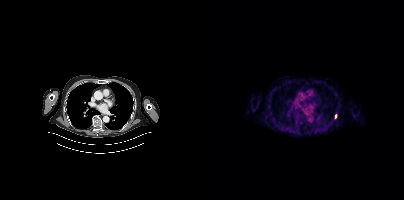
- Paired axial CT (left) and PSMA PET (right), 18F tracer
- acquired on Siemens Biograph mCT Flow 20
Findings: Coordinates are pixels of the whole 404×200 image, on the PET (right) panel. Small PSMA-avid focus (2 to 4 PET voxels across) near (center x, center y): (335, 116).